Left: CT. Right: PSMA PET, same axial level, 68Ga tracer. Slice position z = 654 mm.
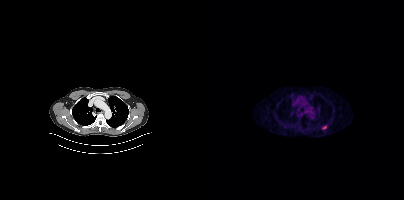
Coordinates are pixels of the whole 404×200 image, on the PET (right) panel. Small PSMA-avid focus (2 to 4 PET voxels across) near (center x, center y): (324, 127).